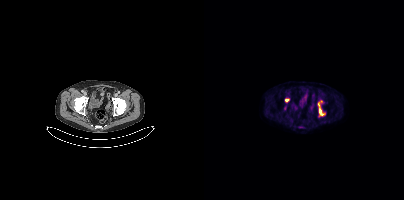
{"modality":"PSMA PET/CT","view":"axial","tracer":"18F-PSMA","image_size":[404,200],"boxes_on":"pet_panel","coord_format":"x0,y0,x1,y1","partial":true,"lesion_bboxes":[[317,100,325,116],[285,99,289,102]]}